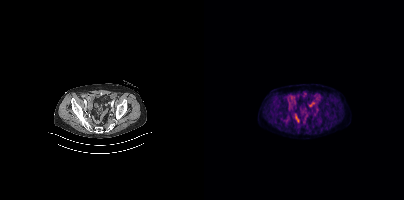
Findings: No tumor lesions annotated on this slice.
Technique: Two-panel axial: CT | PSMA PET, 18F-PSMA tracer. slice position z = -1422 mm. PET matrix 200×200, 4.1 mm in-plane voxel size.